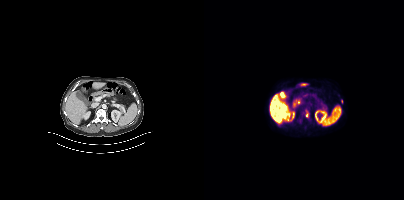
Coordinates are pixels of the whole 404×200 image, on the PET (right) panel. PSMA-avid tumor lesion bounding box (x1, y1, x2, y2): x1=305 y1=110 x2=308 y2=117. Small PSMA-avid focus (2 to 4 PET voxels across) near (center x, center y): (341, 101). Two-panel axial: CT | PSMA PET, [18F]PSMA-1007 tracer. Acquired on Siemens Biograph mCT Flow 20. Slice 200 of 413.